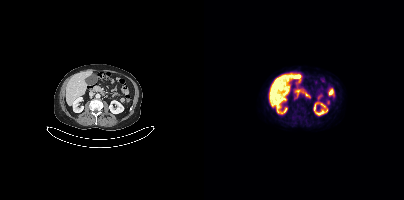
No tumor lesions annotated on this slice.